Technique: Left: CT. Right: PSMA PET, same axial level, 18F-PSMA tracer. acquired on Siemens Biograph mCT Flow 20.
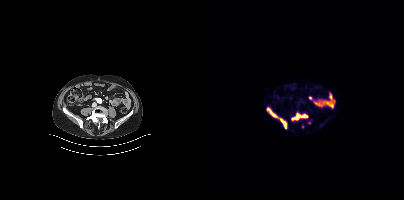
Findings: Coordinates are pixels of the whole 404×200 image, on the PET (right) panel. PSMA-avid tumor lesion bounding boxes (x1, y1, x2, y2): x1=267 y1=107 x2=286 y2=128 / x1=292 y1=113 x2=307 y2=119. Small PSMA-avid foci (2 to 4 PET voxels across) near (center x, center y): (303, 126) / (309, 122).